Technique: Two-panel axial: CT | PSMA PET, 18F tracer. slice position z = -108 mm. PET matrix 200×200, 4.1 mm in-plane voxel size.
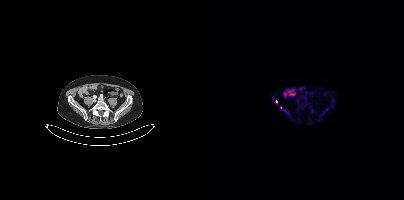
Findings: Coordinates are pixels of the whole 404×200 image, on the PET (right) panel. (showing 1 of 2 foci) Small PSMA-avid focus (2 to 4 PET voxels across) near (center x, center y): (276, 101).